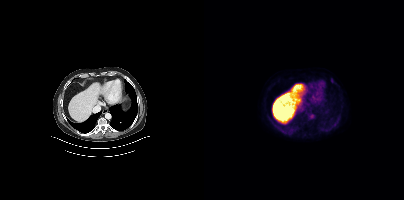
Findings: Negative for PSMA-avid disease on this slice.
Technique: Left: CT. Right: PSMA PET, same axial level, 18F-PSMA tracer. slice 272 of 442.